Two-panel axial: CT | PSMA PET, [18F]PSMA-1007 tracer. Slice 364 of 415. PET matrix 200×200, 4.1 mm in-plane voxel size. Facial anatomy redacted by setting a rectangular region of the head to black.
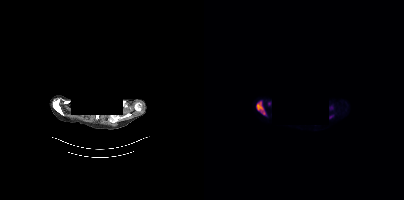
Coordinates are pixels of the whole 404×200 image, on the PET (right) panel. (showing 2 of 3 foci) PSMA-avid tumor lesion bounding box (x0, y0)-(x1, y1): (256, 101)-(265, 114). Small PSMA-avid focus (2 to 4 PET voxels across) near (center x, center y): (269, 103).